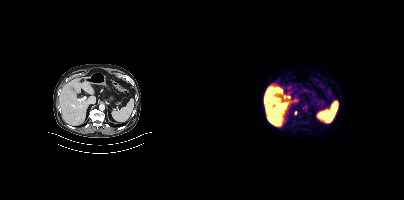
Findings: Coordinates are pixels of the whole 404×200 image, on the PET (right) panel. Small PSMA-avid focus (2 to 4 PET voxels across) near (center x, center y): (295, 112).
Technique: Left: CT. Right: PSMA PET, same axial level, 18F tracer. acquired on Siemens Biograph mCT Flow 20.